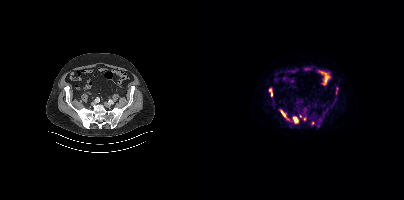
Coordinates are pixels of the whole 404×200 image, on the PET (right) panel. PSMA-avid tumor lesion bounding boxes (x0,y0,x1,y1): [316,118,322,125] [293,117,298,123] [281,110,289,120] [270,89,272,95] [336,88,337,92]. Small PSMA-avid foci (2 to 4 PET voxels across) near (center x, center y): (304, 118) (312, 122).